Technique: Left: CT. Right: PSMA PET, same axial level, 18F-PSMA tracer.
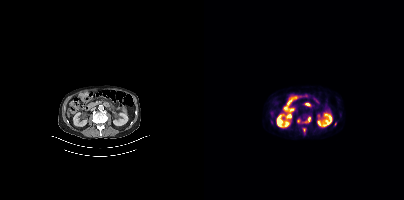
Findings: Coordinates are pixels of the whole 404×200 image, on the PET (right) panel. PSMA-avid tumor lesion bounding boxes (x0,y0,x1,y1): [302,116,311,123] [303,128,305,132]. Small PSMA-avid focus (2 to 4 PET voxels across) near (center x, center y): (298, 120).